Paired axial CT (left) and PSMA PET (right), [18F]PSMA-1007 tracer. Acquired on Siemens Biograph mCT Flow 20. PET matrix 200×200, 4.1 mm in-plane voxel size.
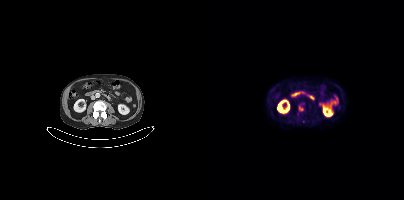
Coordinates are pixels of the whole 404×200 image, on the PET (right) panel. PSMA-avid tumor lesion bounding box (x0,y0,x1,y1): [299,106,302,110].